Paired axial CT (left) and PSMA PET (right), 18F-PSMA tracer. Acquired on Siemens Biograph mCT Flow 20. Slice 316 of 429.
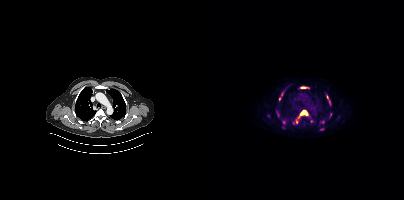
Coordinates are pixels of the whole 404×200 image, on the PET (right) panel. (showing 7 of 12 foci) PSMA-avid tumor lesion bounding boxes (x0,y0,x1,y1): [296,110,308,123]; [301,87,305,88]; [279,95,282,100]; [329,100,330,104]. Small PSMA-avid foci (2 to 4 PET voxels across) near (center x, center y): (322, 129); (327, 96); (330, 114).